Two-panel axial: CT | PSMA PET, 18F tracer. Acquired on Siemens Biograph mCT Flow 20. Slice position z = -334 mm. PET matrix 200×200, 4.1 mm in-plane voxel size.
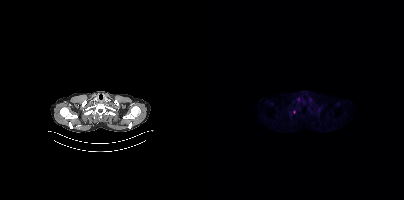
Only PSMA-avid lesion pieces thinner than 2 PET voxels on this slice (not listed).